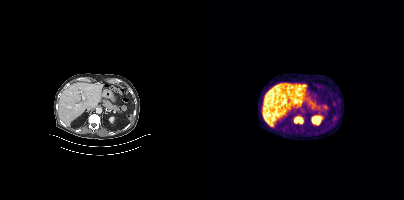
{"modality":"PSMA PET/CT","view":"axial","tracer":"18F","image_size":[404,200],"boxes_on":"pet_panel","coord_format":"x0,y0,x1,y1","lesion_bboxes":[[294,117,302,123]]}